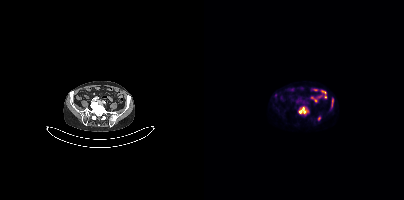
- Paired axial CT (left) and PSMA PET (right), 18F-PSMA tracer
- slice position z = -692 mm
- PET matrix 200×200, 4.1 mm in-plane voxel size
Findings: Coordinates are pixels of the whole 404×200 image, on the PET (right) panel. PSMA-avid tumor lesion bounding boxes (x0,y0,x1,y1): [299,107,306,113] [318,116,320,120] [332,99,333,106].